Technique: Left: CT. Right: PSMA PET, same axial level, [68Ga]Ga-PSMA-11 tracer. acquired on Siemens Biograph 64-4R TruePoint. PET matrix 168×168, 4.1 mm in-plane voxel size.
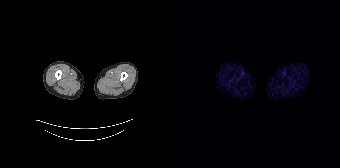
Findings: No tumor lesions annotated on this slice.